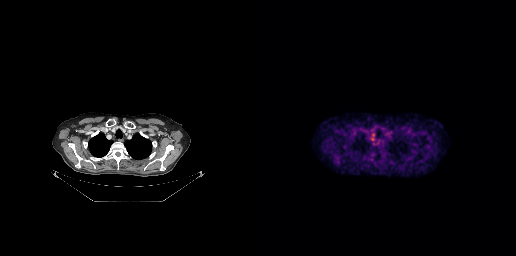
modality: PSMA PET/CT | tracer: 18F | view: axial
Coordinates are pixels of the whole 516×256 image, on the PET (right) panel. PSMA-avid tumor lesion bounding box (x0, y0)-(x1, y1): (371, 133)-(374, 140).